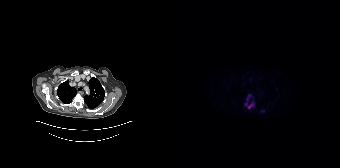
Findings: Coordinates are pixels of the whole 340×168 image, on the PET (right) panel. PSMA-avid tumor lesion bounding boxes (x1, y1, x2, y2): x1=244 y1=102 x2=254 y2=109 / x1=259 y1=108 x2=265 y2=112 / x1=246 y1=94 x2=251 y2=100.
- Paired axial CT (left) and PSMA PET (right), 18F tracer
- slice 133 of 165